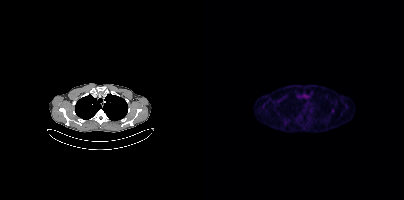
Coordinates are pixels of the whole 404×200 image, on the PET (right) panel. Small PSMA-avid focus (2 to 4 PET voxels across) near (center x, center y): (332, 110).